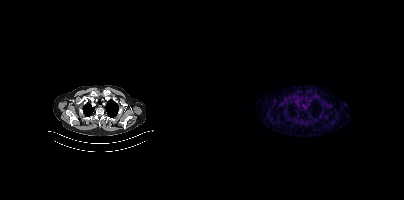
Negative for PSMA-avid disease on this slice. Left: CT. Right: PSMA PET, same axial level, 68Ga tracer. Slice position z = -1002 mm.